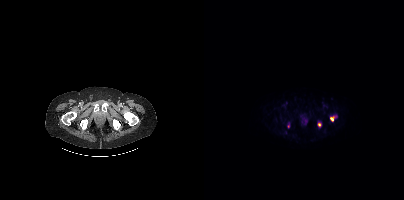
modality: PSMA PET/CT | tracer: 18F-PSMA | view: axial | PET matrix: 200×200
Coordinates are pixels of the whole 404×200 image, on the PET (right) panel. PSMA-avid tumor lesion bounding box (x1, y1, x2, y2): x1=330 y1=116 x2=334 y2=121. Small PSMA-avid focus (2 to 4 PET voxels across) near (center x, center y): (319, 124).